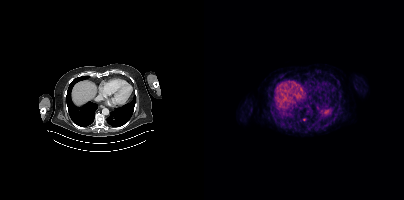
Only PSMA-avid lesion pieces thinner than 2 PET voxels on this slice (not listed).